Technique: Two-panel axial: CT | PSMA PET, 18F tracer.
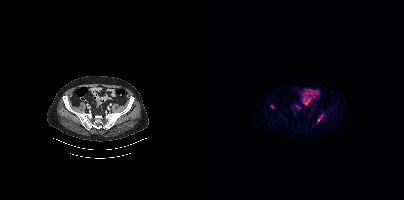
Findings: Coordinates are pixels of the whole 404×200 image, on the PET (right) panel. PSMA-avid tumor lesion bounding box (x1, y1, x2, y2): x1=318 y1=115 x2=322 y2=120. Small PSMA-avid focus (2 to 4 PET voxels across) near (center x, center y): (271, 106).